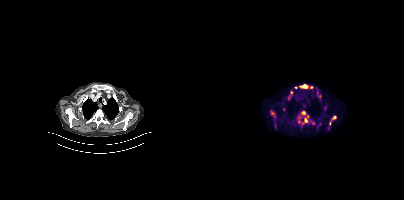
- Paired axial CT (left) and PSMA PET (right), 18F tracer
Findings: Coordinates are pixels of the whole 404×200 image, on the PET (right) panel. (showing 10 of 12 foci) PSMA-avid tumor lesion bounding boxes (x0,y0,x1,y1): [297,111,315,125]; [299,84,312,88]; [273,119,277,129]; [270,110,274,116]; [332,116,336,119]. Small PSMA-avid foci (2 to 4 PET voxels across) near (center x, center y): (291, 91); (295, 87); (288, 98); (329, 123); (319, 124).